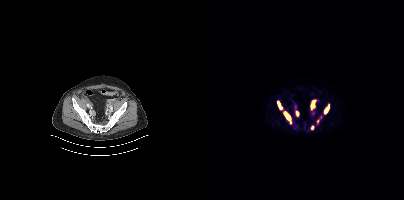
modality: PSMA PET/CT | tracer: 18F | view: axial | PET matrix: 200×200
Coordinates are pixels of the whole 404×200 image, on the PET (right) panel. PSMA-avid tumor lesion bounding boxes (x0, y0)-(x1, y1): (283, 111)-(291, 123); (310, 99)-(316, 109); (324, 104)-(329, 114); (277, 101)-(282, 109); (296, 111)-(299, 116). Small PSMA-avid foci (2 to 4 PET voxels across) near (center x, center y): (312, 127); (317, 121).